Left: CT. Right: PSMA PET, same axial level, [18F]PSMA-1007 tracer. PET matrix 200×200, 4.1 mm in-plane voxel size.
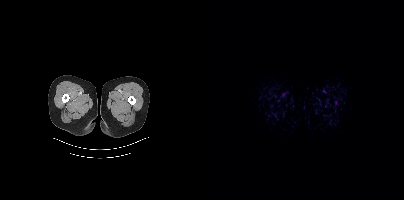
Only PSMA-avid lesion pieces thinner than 2 PET voxels on this slice (not listed).